modality: PSMA PET/CT | tracer: 18F | view: axial | PET matrix: 200×200
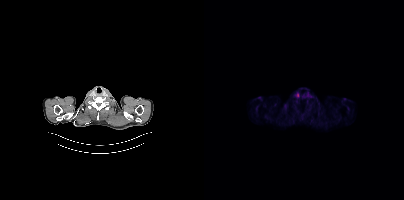
Negative for PSMA-avid disease on this slice.